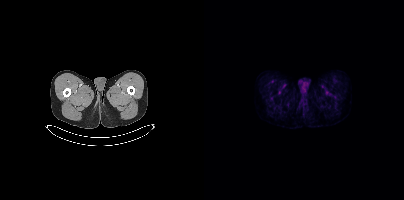
Paired axial CT (left) and PSMA PET (right), [18F]PSMA-1007 tracer. PET matrix 200×200, 4.1 mm in-plane voxel size. This slice has no annotated PSMA-avid lesion.